- Left: CT. Right: PSMA PET, same axial level, 68Ga-PSMA tracer
- acquired on Siemens Biograph mCT Flow 20
- slice 337 of 409
- PET matrix 200×200, 4.1 mm in-plane voxel size
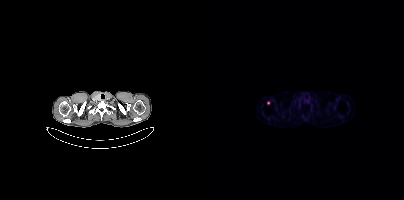
Findings: Coordinates are pixels of the whole 404×200 image, on the PET (right) panel. Small PSMA-avid focus (2 to 4 PET voxels across) near (center x, center y): (268, 103).